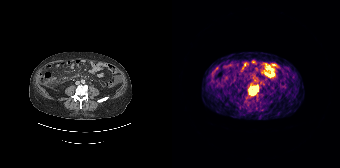
Coordinates are pixels of the whole 340×168 image, on the PET (right) panel. PSMA-avid tumor lesion bounding box (x0,y0,x1,y1): [249,86,258,94].